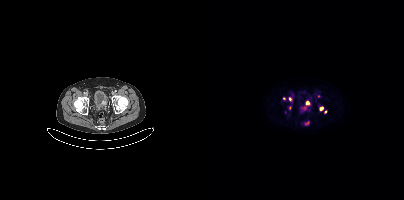
Technique: Two-panel axial: CT | PSMA PET, [18F]PSMA-1007 tracer. acquired on Siemens Biograph mCT Flow 20. PET matrix 200×200, 4.1 mm in-plane voxel size.
Findings: Coordinates are pixels of the whole 404×200 image, on the PET (right) panel. (showing 7 of 8 foci) Small PSMA-avid foci (2 to 4 PET voxels across) near (center x, center y): (307, 102) / (321, 108) / (289, 107) / (289, 99) / (304, 107) / (325, 111) / (283, 98).